Left: CT. Right: PSMA PET, same axial level, 18F-PSMA tracer. Acquired on Siemens Biograph mCT Flow 20. PET matrix 200×200, 4.1 mm in-plane voxel size.
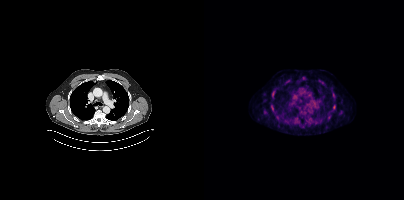
Coordinates are pixels of the whole 404×200 image, on the PET (right) panel. (showing 4 of 5 foci) Small PSMA-avid foci (2 to 4 PET voxels across) near (center x, center y): (333, 95) / (333, 107) / (272, 109) / (303, 113).